modality: PSMA PET/CT | tracer: 68Ga | view: axial | PET matrix: 168×168
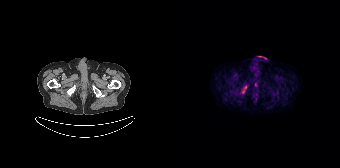
Only PSMA-avid lesion pieces thinner than 2 PET voxels on this slice (not listed).